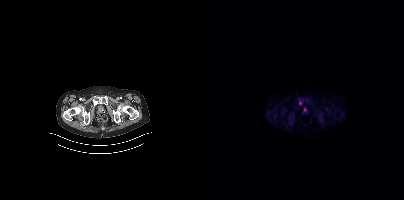
{"modality":"PSMA PET/CT","view":"axial","tracer":"18F","image_size":[404,200],"boxes_on":"pet_panel","coord_format":"x0,y0,x1,y1","lesion_bboxes":[],"small_foci_centers":[[300,102]]}